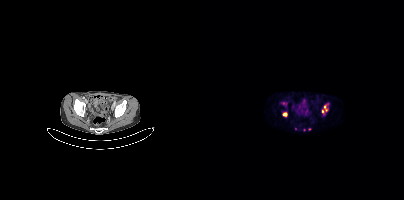
modality: PSMA PET/CT | tracer: [68Ga]Ga-PSMA-11 | view: axial | PET matrix: 200×200
Coordinates are pixels of the whole 404×200 image, on the PET (right) panel. (showing 4 of 6 foci) PSMA-avid tumor lesion bounding box (x0, y0)-(x1, y1): (322, 103)-(328, 113). Small PSMA-avid foci (2 to 4 PET voxels across) near (center x, center y): (284, 114) / (309, 129) / (295, 128).